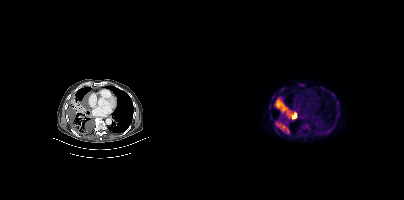
Coordinates are pixels of the whole 404×200 image, on the PET (right) panel. (showing 4 of 5 foci) PSMA-avid tumor lesion bounding boxes (x1, y1, x2, y2): x1=274 y1=97 x2=296 y2=118; x1=280 y1=126 x2=289 y2=133; x1=302 y1=124 x2=308 y2=128; x1=277 y1=122 x2=280 y2=126.